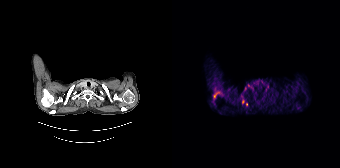
Paired axial CT (left) and PSMA PET (right), 68Ga tracer. Acquired on Siemens Biograph 64-4R TruePoint. Slice position z = -244 mm. PET matrix 168×168, 4.1 mm in-plane voxel size.
Coordinates are pixels of the whole 340×168 image, on the PET (right) panel. PSMA-avid tumor lesion bounding boxes:
| # | x0 | y0 | x1 | y1 |
|---|---|---|---|---|
| 1 | 213 | 92 | 219 | 97 |
| 2 | 242 | 99 | 244 | 103 |
Small PSMA-avid focus (2 to 4 PET voxels across) near (center x, center y): (246, 104).